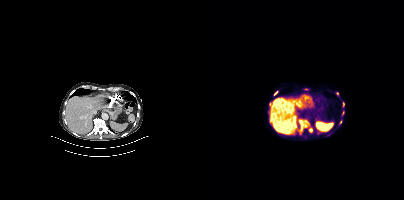
Technique: Paired axial CT (left) and PSMA PET (right), 18F-PSMA tracer. slice 281 of 466.
Findings: Coordinates are pixels of the whole 404×200 image, on the PET (right) panel. (showing 7 of 8 foci) PSMA-avid tumor lesion bounding boxes (x0,y0,x1,y1): [297,119,312,134], [342,102,344,107], [342,111,344,115], [274,91,277,95]. Small PSMA-avid foci (2 to 4 PET voxels across) near (center x, center y): (337, 93), (270, 104), (340, 122).